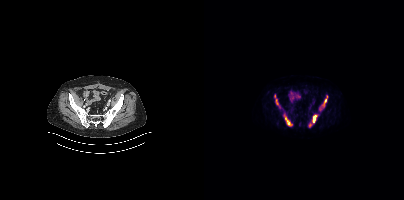
modality: PSMA PET/CT | tracer: 18F | view: axial
Coordinates are pixels of the whole 404×200 image, on the PET (right) panel. (showing 5 of 6 foci) PSMA-avid tumor lesion bounding boxes (x0,y0,x1,y1): [284,115,292,125]; [322,96,327,107]; [274,94,278,105]; [313,115,316,122]. Small PSMA-avid focus (2 to 4 PET voxels across) near (center x, center y): (310, 124).